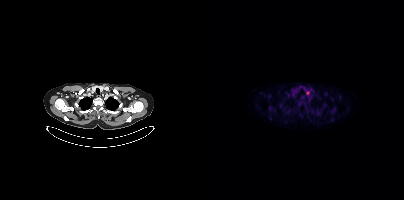
Findings: Coordinates are pixels of the whole 404×200 image, on the PET (right) panel. Small PSMA-avid focus (2 to 4 PET voxels across) near (center x, center y): (308, 93).
- Two-panel axial: CT | PSMA PET, [18F]PSMA-1007 tracer
- acquired on Siemens Biograph mCT Flow 20
- slice position z = -979 mm